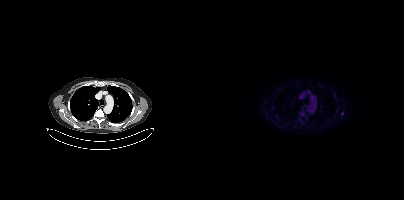
Technique: Left: CT. Right: PSMA PET, same axial level, 18F-PSMA tracer. slice 323 of 429. PET matrix 200×200, 4.1 mm in-plane voxel size.
Findings: Only PSMA-avid lesion pieces thinner than 2 PET voxels on this slice (not listed).